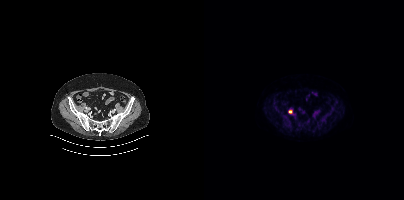
Findings: Coordinates are pixels of the whole 404×200 image, on the PET (right) panel. PSMA-avid tumor lesion bounding box (x0,y0,x1,y1): [288,110,292,113].
Technique: Paired axial CT (left) and PSMA PET (right), 18F-PSMA tracer. acquired on Siemens Biograph mCT Flow 20. slice 106 of 425. PET matrix 200×200, 4.1 mm in-plane voxel size.